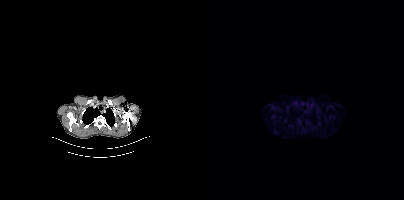
No tumor lesions annotated on this slice. Left: CT. Right: PSMA PET, same axial level, 18F-PSMA tracer. Acquired on Siemens Biograph mCT Flow 20. PET matrix 200×200, 4.1 mm in-plane voxel size.